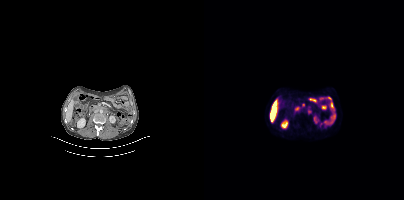
Coordinates are pixels of the whole 404×200 image, on the PET (right) panel. PSMA-avid tumor lesion bounding box (x0,y0,x1,y1): [308,106,311,113]. Small PSMA-avid focus (2 to 4 PET voxels across) near (center x, center y): (303, 104).